Left: CT. Right: PSMA PET, same axial level, 18F-PSMA tracer. Slice 11 of 299. PET matrix 256×256, 2.7 mm in-plane voxel size.
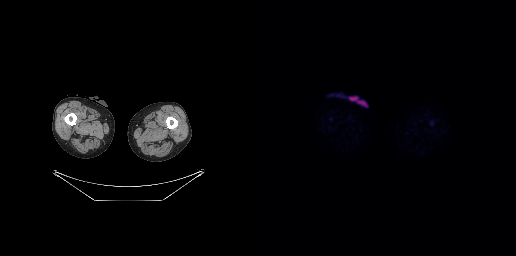
This slice has no annotated PSMA-avid lesion.